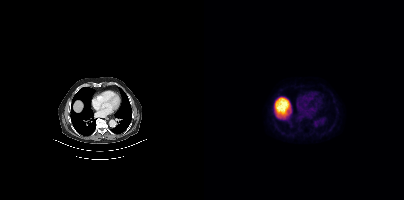
Negative for PSMA-avid disease on this slice.